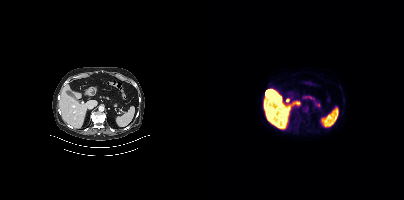
This slice has no annotated PSMA-avid lesion. Paired axial CT (left) and PSMA PET (right), 18F-PSMA tracer. Slice 237 of 425. PET matrix 200×200, 4.1 mm in-plane voxel size.